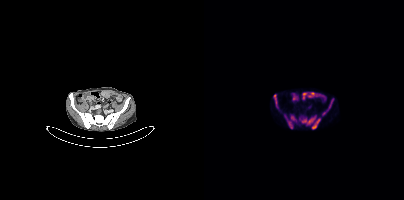
Paired axial CT (left) and PSMA PET (right), 18F-PSMA tracer. Slice 98 of 354.
Coordinates are pixels of the whole 404×200 image, on the PET (right) panel. PSMA-avid tumor lesion bounding boxes (partial; 1 more focus not listed):
| # | x0 | y0 | x1 | y1 |
|---|---|---|---|---|
| 1 | 285 | 116 | 296 | 128 |
| 2 | 300 | 116 | 315 | 124 |
| 3 | 312 | 118 | 320 | 129 |
| 4 | 323 | 98 | 333 | 114 |
| 5 | 274 | 94 | 276 | 105 |